- Paired axial CT (left) and PSMA PET (right), 18F-PSMA tracer
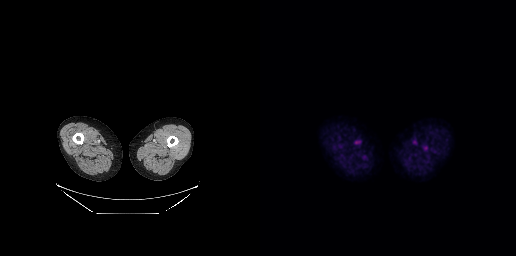
Findings: This slice has no annotated PSMA-avid lesion.